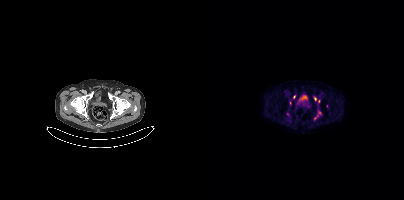
Technique: Left: CT. Right: PSMA PET, same axial level, 18F tracer. slice 76 of 415.
Findings: Coordinates are pixels of the whole 404×200 image, on the PET (right) panel. (showing 5 of 7 foci) Small PSMA-avid foci (2 to 4 PET voxels across) near (center x, center y): (315, 98) / (318, 101) / (290, 102) / (319, 112) / (287, 113).